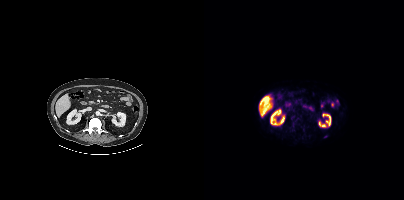
- Paired axial CT (left) and PSMA PET (right), 18F-PSMA tracer
- PET matrix 200×200, 4.1 mm in-plane voxel size
Findings: Coordinates are pixels of the whole 404×200 image, on the PET (right) panel. Small PSMA-avid focus (2 to 4 PET voxels across) near (center x, center y): (325, 136).